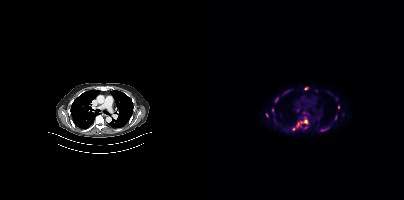
Technique: Paired axial CT (left) and PSMA PET (right), [18F]PSMA-1007 tracer.
Findings: Coordinates are pixels of the whole 404×200 image, on the PET (right) panel. (showing 12 of 13 foci) PSMA-avid tumor lesion bounding boxes (x1, y1, x2, y2): x1=296 y1=119 x2=307 y2=127 | x1=320 y1=129 x2=327 y2=131 | x1=274 y1=97 x2=278 y2=102 | x1=284 y1=90 x2=288 y2=93 | x1=335 y1=115 x2=336 y2=119. Small PSMA-avid foci (2 to 4 PET voxels across) near (center x, center y): (293, 129) | (316, 91) | (267, 114) | (306, 88) | (338, 107) | (272, 110) | (305, 127).